Two-panel axial: CT | PSMA PET, 18F tracer. Slice 232 of 415.
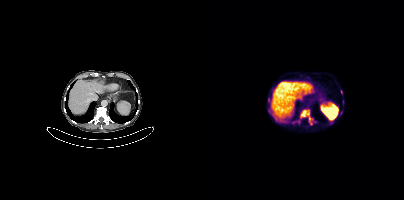
Coordinates are pixels of the whole 404×200 image, on the PET (right) panel. PSMA-avid tumor lesion bounding boxes:
| # | x0 | y0 | x1 | y1 |
|---|---|---|---|---|
| 1 | 300 | 110 | 313 | 124 |